modality: PSMA PET/CT | tracer: 18F | view: axial | PET matrix: 200×200
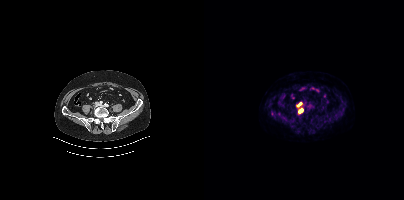
Coordinates are pixels of the whole 404×200 image, on the PET (right) panel. PSMA-avid tumor lesion bounding box (x0,y0,x1,y1): [299,109,303,112]. Small PSMA-avid focus (2 to 4 PET voxels across) near (center x, center y): (299, 104).